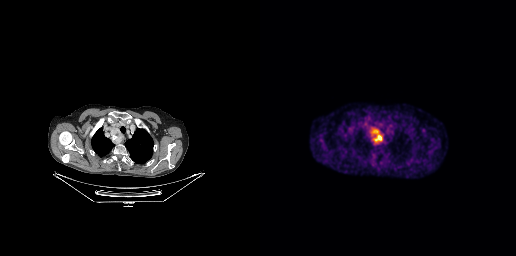
- Paired axial CT (left) and PSMA PET (right), 18F-PSMA tracer
- acquired on GE Discovery 690
Findings: Coordinates are pixels of the whole 516×256 image, on the PET (right) panel. PSMA-avid tumor lesion bounding box (x0, y0)-(x1, y1): (369, 127)-(383, 144).